Left: CT. Right: PSMA PET, same axial level, 18F tracer. Slice 33 of 454. PET matrix 200×200, 4.1 mm in-plane voxel size.
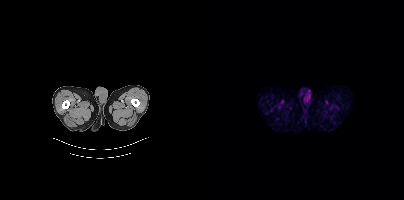
Negative for PSMA-avid disease on this slice.